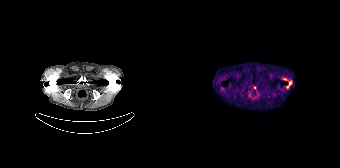
Coordinates are pixels of the whole 340×168 image, on the PET (right) panel. (showing 1 of 2 foci) PSMA-avid tumor lesion bounding box (x0, y0)-(x1, y1): (283, 78)-(292, 88).